- Left: CT. Right: PSMA PET, same axial level, 18F-PSMA tracer
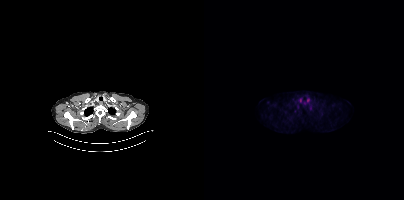
Findings: Negative for PSMA-avid disease on this slice.